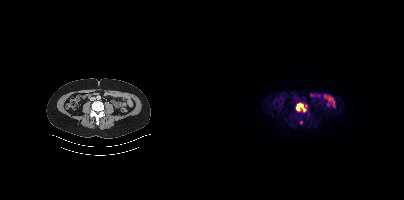
Paired axial CT (left) and PSMA PET (right), [18F]PSMA-1007 tracer. Acquired on Siemens Biograph mCT Flow 20. Slice position z = -820 mm. Coordinates are pixels of the whole 404×200 image, on the PET (right) panel. PSMA-avid tumor lesion bounding box (x0,y0,x1,y1): [296,103,305,111].